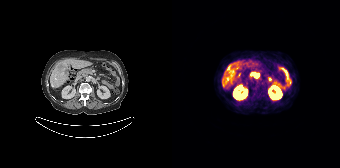
modality: PSMA PET/CT | tracer: 68Ga-PSMA | view: axial
Coordinates are pixels of the whole 340×168 image, on the PET (right) panel. PSMA-avid tumor lesion bounding boxes (x0,y0,x1,y1): [254,74,259,77]; [233,68,236,72]. Small PSMA-avid foci (2 to 4 PET voxels across) near (center x, center y): (229, 67); (227, 78).